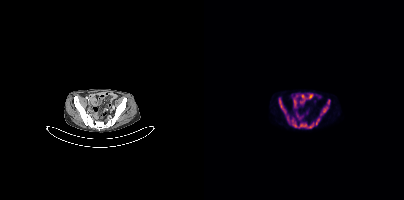
Coordinates are pixels of the whole 404×200 image, on the PET (right) panel. PSMA-avid tumor lesion bounding boxes:
| # | x0 | y0 | x1 | y1 |
|---|---|---|---|---|
| 1 | 279 | 98 | 314 | 128 |
| 2 | 320 | 99 | 330 | 115 |
| 3 | 316 | 118 | 319 | 125 |
Paired axial CT (left) and PSMA PET (right), 18F-PSMA tracer. PET matrix 200×200, 4.1 mm in-plane voxel size.